modality: PSMA PET/CT | tracer: 18F-PSMA | view: axial
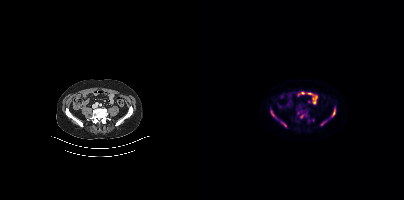
Coordinates are pixels of the whole 404×200 image, on the PET (right) panel. (showing 8 of 9 foci) PSMA-avid tumor lesion bounding boxes (x1, y1, x2, y2): x1=300 y1=110 x2=308 y2=117 / x1=278 y1=119 x2=286 y2=126 / x1=332 y1=108 x2=335 y2=116 / x1=271 y1=110 x2=275 y2=117 / x1=320 y1=122 x2=324 y2=125. Small PSMA-avid foci (2 to 4 PET voxels across) near (center x, center y): (298, 112) / (308, 120) / (312, 119).